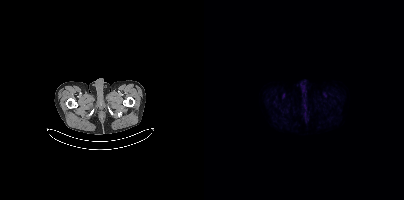
This slice has no annotated PSMA-avid lesion. Left: CT. Right: PSMA PET, same axial level, [18F]PSMA-1007 tracer. Acquired on Siemens Biograph mCT Flow 20.